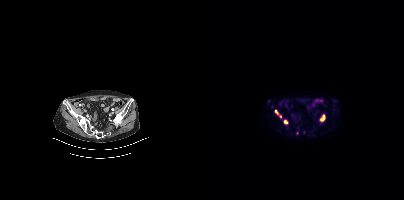
modality: PSMA PET/CT | tracer: 68Ga-PSMA | view: axial | PET matrix: 200×200
Coordinates are pixels of the whole 404×200 image, on the PET (right) panel. (showing 7 of 8 foci) PSMA-avid tumor lesion bounding boxes (x1, y1, x2, y2): x1=320 y1=115 x2=324 y2=120 / x1=275 y1=110 x2=278 y2=114. Small PSMA-avid foci (2 to 4 PET voxels across) near (center x, center y): (285, 121) / (269, 101) / (272, 106) / (280, 116) / (333, 100).